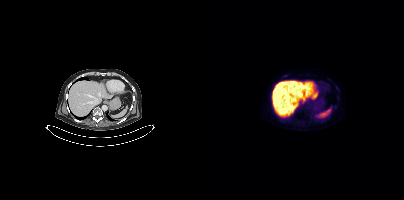
{"modality":"PSMA PET/CT","view":"axial","tracer":"[18F]PSMA-1007","image_size":[404,200],"boxes_on":"pet_panel","coord_format":"x0,y0,x1,y1","psma_avid_lesions":false}